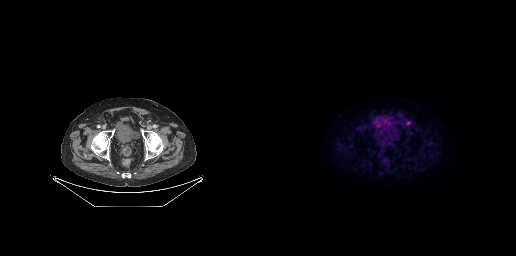
- Two-panel axial: CT | PSMA PET, 18F-PSMA tracer
- PET matrix 256×256, 2.7 mm in-plane voxel size
Findings: Coordinates are pixels of the whole 516×256 image, on the PET (right) panel. Small PSMA-avid focus (2 to 4 PET voxels across) near (center x, center y): (408, 122).